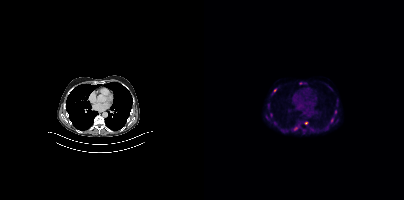
Coordinates are pixels of the whole 404×200 image, on the PET (right) panel. PSMA-avid tumor lesion bounding boxes (x0, y0)-(x1, y1): (299, 82)-(306, 84) / (272, 88)-(276, 94). Small PSMA-avid foci (2 to 4 PET voxels across) near (center x, center y): (295, 128) / (332, 119) / (335, 111) / (268, 105) / (306, 122).